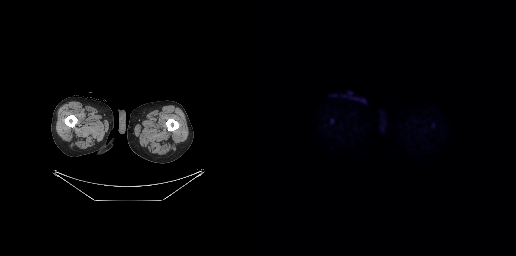
Left: CT. Right: PSMA PET, same axial level, 18F-PSMA tracer. PET matrix 256×256, 2.7 mm in-plane voxel size. This slice has no annotated PSMA-avid lesion.